- Left: CT. Right: PSMA PET, same axial level, 18F-PSMA tracer
- acquired on GE Discovery 690
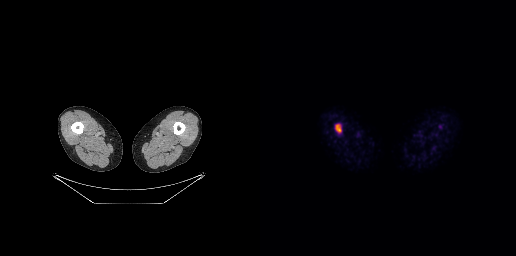
Findings: Coordinates are pixels of the whole 516×256 image, on the PET (right) panel. PSMA-avid tumor lesion bounding box (x0,y0,x1,y1): [335,123,341,133].